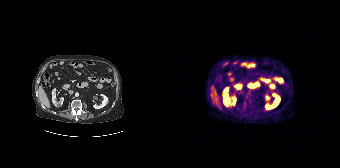
{"modality":"PSMA PET/CT","view":"axial","tracer":"68Ga-PSMA","image_size":[340,168],"boxes_on":"pet_panel","coord_format":"x0,y0,x1,y1","psma_avid_lesions":false}